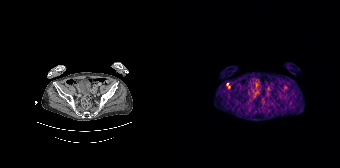
- Two-panel axial: CT | PSMA PET, 68Ga-PSMA tracer
- PET matrix 168×168, 4.1 mm in-plane voxel size
Findings: Coordinates are pixels of the whole 340×168 image, on the PET (right) panel. (showing 1 of 2 foci) Small PSMA-avid focus (2 to 4 PET voxels across) near (center x, center y): (227, 84).